Left: CT. Right: PSMA PET, same axial level, 18F tracer. Acquired on Siemens Biograph mCT Flow 20. PET matrix 200×200, 4.1 mm in-plane voxel size.
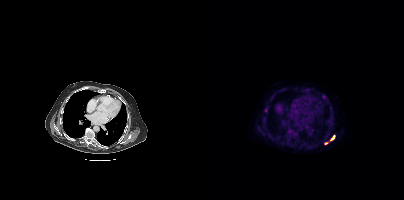
Coordinates are pixels of the whole 404×200 image, on the PET (right) panel. PSMA-avid tumor lesion bounding boxes (partial; 1 more focus not listed):
| # | x0 | y0 | x1 | y1 |
|---|---|---|---|---|
| 1 | 331 | 135 | 334 | 140 |
Small PSMA-avid focus (2 to 4 PET voxels across) near (center x, center y): (326, 143).